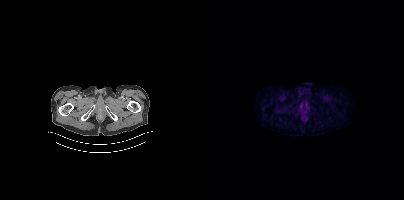
{"modality":"PSMA PET/CT","view":"axial","tracer":"[18F]PSMA-1007","image_size":[404,200],"boxes_on":"pet_panel","coord_format":"x0,y0,x1,y1","psma_avid_lesions":false}